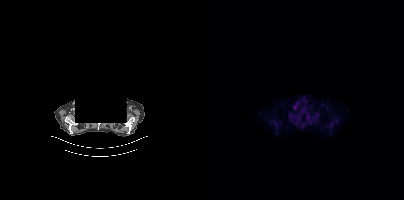
Coordinates are pixels of the whole 404×200 image, on the PET (right) panel. Small PSMA-avid focus (2 to 4 PET voxels across) near (center x, center y): (294, 107).
modality: PSMA PET/CT | tracer: [18F]PSMA-1007 | view: axial | de-identification: privacy mask over head